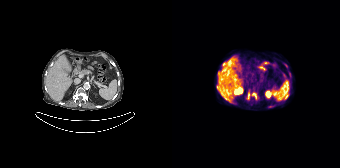
Findings: Coordinates are pixels of the whole 340×168 image, on the PET (right) panel. (showing 4 of 6 foci) PSMA-avid tumor lesion bounding boxes (x0, y0)-(x1, y1): (252, 93)-(256, 99) | (247, 92)-(249, 99). Small PSMA-avid foci (2 to 4 PET voxels across) near (center x, center y): (223, 63) | (285, 98).
Technique: Paired axial CT (left) and PSMA PET (right), 68Ga tracer. PET matrix 168×168, 4.1 mm in-plane voxel size.